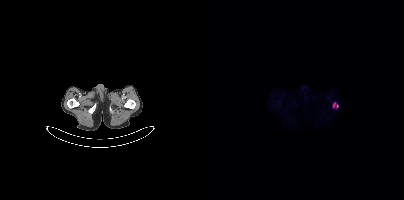
Technique: Paired axial CT (left) and PSMA PET (right), [18F]PSMA-1007 tracer. PET matrix 200×200, 4.1 mm in-plane voxel size.
Findings: Coordinates are pixels of the whole 404×200 image, on the PET (right) panel. PSMA-avid tumor lesion bounding box (x0, y0)-(x1, y1): (333, 102)-(338, 107).